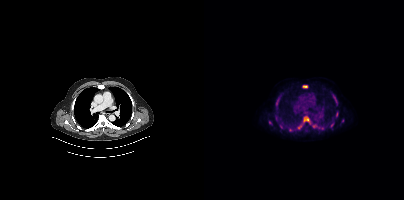
Two-panel axial: CT | PSMA PET, 18F tracer. Acquired on Siemens Biograph mCT Flow 20. Slice 267 of 395. PET matrix 200×200, 4.1 mm in-plane voxel size.
Coordinates are pixels of the whole 404×200 image, on the PET (right) panel. PSMA-avid tumor lesion bounding boxes (partial; 2 more foci not listed):
| # | x0 | y0 | x1 | y1 |
|---|---|---|---|---|
| 1 | 302 | 116 | 311 | 123 |
| 2 | 333 | 96 | 337 | 105 |
| 3 | 302 | 85 | 307 | 88 |
| 4 | 335 | 111 | 338 | 116 |
| 5 | 312 | 124 | 317 | 127 |
| 6 | 297 | 125 | 301 | 129 |
| 7 | 289 | 128 | 293 | 131 |
| 8 | 330 | 122 | 333 | 127 |
| 9 | 279 | 124 | 282 | 128 |
| 10 | 276 | 100 | 278 | 105 |
Small PSMA-avid foci (2 to 4 PET voxels across) near (center x, center y): (270, 122); (342, 121).